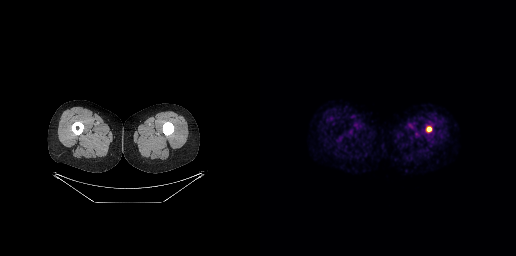
Coordinates are pixels of the whole 516×256 image, on the PET (right) panel. PSMA-avid tumor lesion bounding box (x1, y1, x2, y2): x1=427 y1=127 x2=431 y2=131.